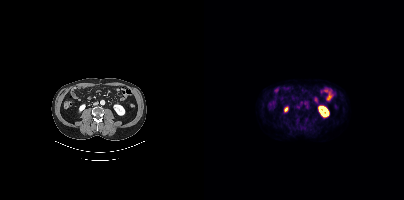
{"modality":"PSMA PET/CT","view":"axial","tracer":"18F-PSMA","image_size":[404,200],"boxes_on":"pet_panel","coord_format":"x0,y0,x1,y1","psma_avid_lesions":false}